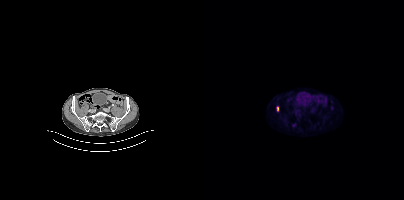
Findings: Coordinates are pixels of the whole 404×200 image, on the PET (right) panel. Small PSMA-avid focus (2 to 4 PET voxels across) near (center x, center y): (277, 108).
- Left: CT. Right: PSMA PET, same axial level, 18F-PSMA tracer